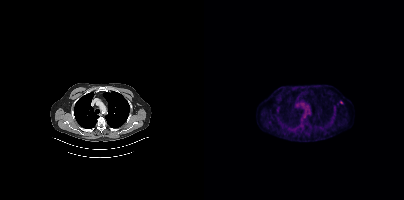
Two-panel axial: CT | PSMA PET, [18F]PSMA-1007 tracer. PET matrix 200×200, 4.1 mm in-plane voxel size. Coordinates are pixels of the whole 404×200 image, on the PET (right) panel. Small PSMA-avid focus (2 to 4 PET voxels across) near (center x, center y): (341, 102).